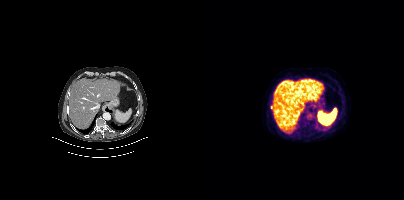
{"modality":"PSMA PET/CT","view":"axial","tracer":"18F-PSMA","image_size":[404,200],"boxes_on":"pet_panel","coord_format":"x0,y0,x1,y1","lesion_bboxes":[],"small_foci_centers":[[271,107]]}